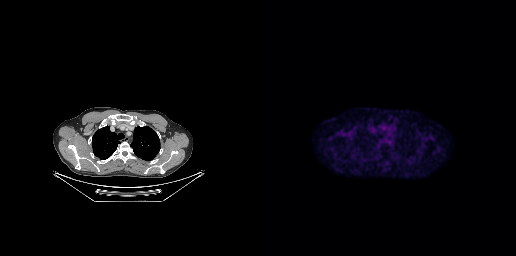
Technique: Two-panel axial: CT | PSMA PET, [18F]PSMA-1007 tracer. acquired on GE Discovery 690. slice 212 of 263. PET matrix 256×256, 2.7 mm in-plane voxel size.
Findings: This slice has no annotated PSMA-avid lesion.